Technique: Left: CT. Right: PSMA PET, same axial level, 18F-PSMA tracer. acquired on Siemens Biograph mCT Flow 20. PET matrix 200×200, 4.1 mm in-plane voxel size.
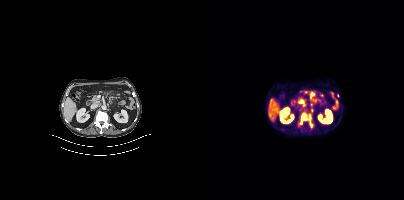
Findings: Coordinates are pixels of the whole 404×200 image, on the PET (right) panel. (showing 2 of 4 foci) PSMA-avid tumor lesion bounding box (x0, y0)-(x1, y1): (298, 114)-(314, 128). Small PSMA-avid focus (2 to 4 PET voxels across) near (center x, center y): (302, 102).